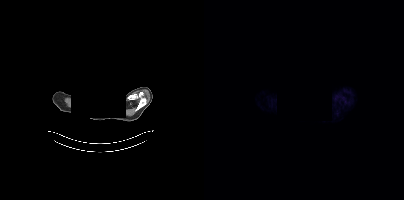
Negative for PSMA-avid disease on this slice. Left: CT. Right: PSMA PET, same axial level, 68Ga tracer. Slice position z = -874 mm. PET matrix 200×200, 4.1 mm in-plane voxel size. A rectangle over the head was blacked out to remove identifiable facial features.